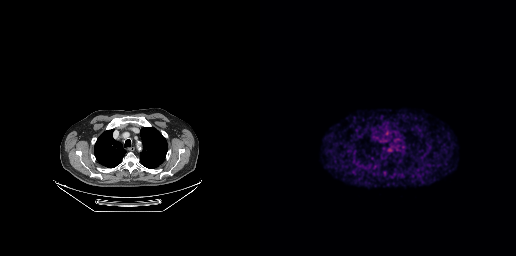
Left: CT. Right: PSMA PET, same axial level, 68Ga tracer. Slice 214 of 263. No PSMA-avid tumor lesions on this slice.